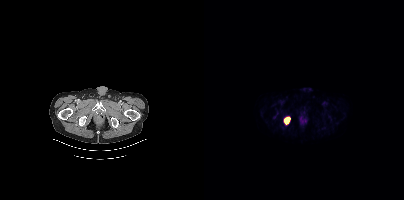
Coordinates are pixels of the whole 404×200 image, on the PET (right) panel. PSMA-avid tumor lesion bounding box (x0,y0,x1,y1): [284,118,289,123].